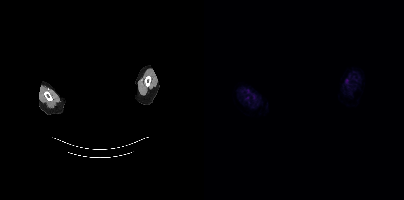
{"modality":"PSMA PET/CT","view":"axial","tracer":"18F-PSMA","image_size":[404,200],"boxes_on":"pet_panel","coord_format":"x0,y0,x1,y1","psma_avid_lesions":false,"deidentification":"privacy mask over head"}